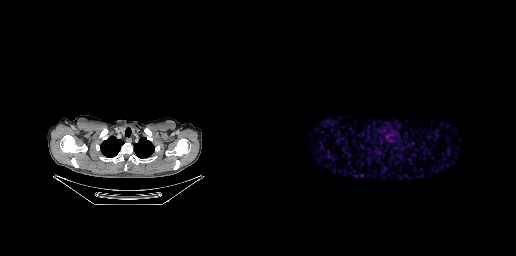
Technique: Left: CT. Right: PSMA PET, same axial level, [68Ga]Ga-PSMA-11 tracer. PET matrix 256×256, 2.7 mm in-plane voxel size.
Findings: No tumor lesions annotated on this slice.